- Two-panel axial: CT | PSMA PET, 18F tracer
- acquired on Siemens Biograph mCT Flow 20
- slice 58 of 433
- PET matrix 200×200, 4.1 mm in-plane voxel size
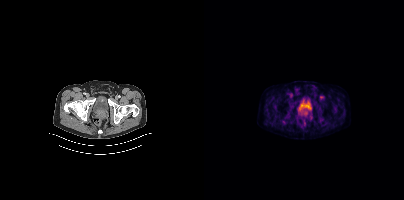
Findings: Coordinates are pixels of the whole 404×200 image, on the PET (right) panel. PSMA-avid tumor lesion bounding box (x0,y0,x1,y1): [304,111,308,116].